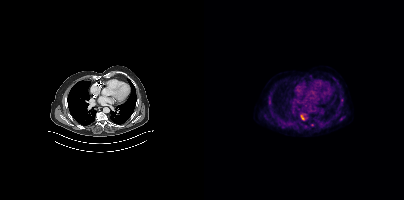
Coordinates are pixels of the whole 404×200 image, on the PET (right) panel. (showing 3 of 4 foci) PSMA-avid tumor lesion bounding box (x1, y1, x2, y2): x1=300 y1=114 x2=307 y2=120. Small PSMA-avid foci (2 to 4 PET voxels across) near (center x, center y): (341, 118) / (312, 124).